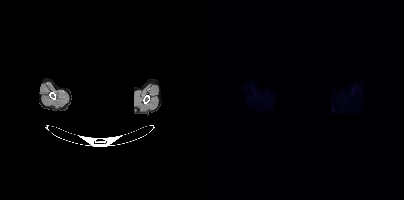
Two-panel axial: CT | PSMA PET, 18F-PSMA tracer. Slice 375 of 421. PET matrix 200×200, 4.1 mm in-plane voxel size. Face de-identified by blanking a block of the head. This slice has no annotated PSMA-avid lesion.